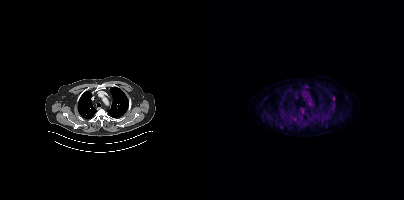
modality: PSMA PET/CT | tracer: [18F]PSMA-1007 | view: axial | PET matrix: 200×200
Only PSMA-avid lesion pieces thinner than 2 PET voxels on this slice (not listed).